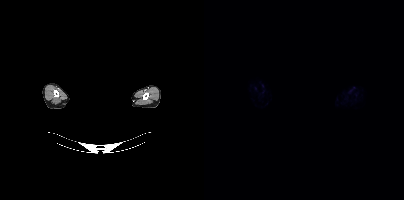
Findings: This slice has no annotated PSMA-avid lesion.
- a rectangle over the head was blacked out to remove identifiable facial features
- Left: CT. Right: PSMA PET, same axial level, [18F]PSMA-1007 tracer
- acquired on Siemens Biograph mCT Flow 20